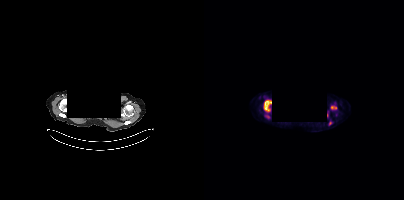
Findings: Coordinates are pixels of the whole 404×200 image, on the PET (right) panel. (showing 3 of 4 foci) PSMA-avid tumor lesion bounding boxes (x0,y0,x1,y1): [264,100,271,111], [331,106,336,109]. Small PSMA-avid focus (2 to 4 PET voxels across) near (center x, center y): (330, 123).
- facial anatomy redacted by setting a rectangular region of the head to black
- Paired axial CT (left) and PSMA PET (right), [18F]PSMA-1007 tracer
- acquired on Siemens Biograph mCT Flow 20